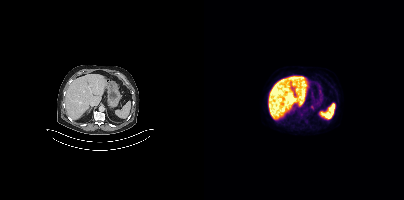
Paired axial CT (left) and PSMA PET (right), 18F-PSMA tracer. Acquired on Siemens Biograph mCT Flow 20. Only PSMA-avid lesion pieces thinner than 2 PET voxels on this slice (not listed).